Paired axial CT (left) and PSMA PET (right), [18F]PSMA-1007 tracer. Acquired on GE Discovery 690.
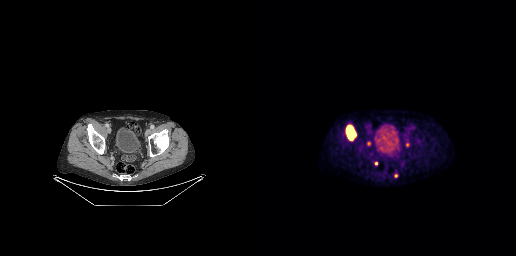
Coordinates are pixels of the whole 516×256 image, on the PET (right) panel. PSMA-avid tumor lesion bounding box (x1, y1, x2, y2): x1=347 y1=126 x2=355 y2=139. Small PSMA-avid foci (2 to 4 PET voxels across) near (center x, center y): (376, 163) / (368, 143) / (395, 175) / (407, 144).